modality: PSMA PET/CT | tracer: 18F-PSMA | view: axial
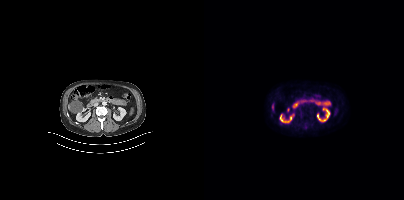
Negative for PSMA-avid disease on this slice.